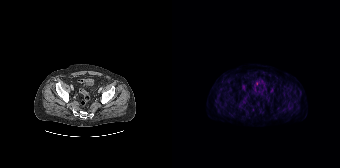
{"modality":"PSMA PET/CT","view":"axial","tracer":"[18F]PSMA-1007","image_size":[340,168],"boxes_on":"pet_panel","coord_format":"x0,y0,x1,y1","psma_avid_lesions":false}